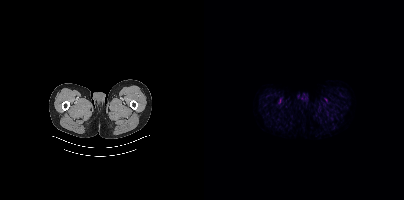
This slice has no annotated PSMA-avid lesion.